Technique: Paired axial CT (left) and PSMA PET (right), 18F-PSMA tracer.
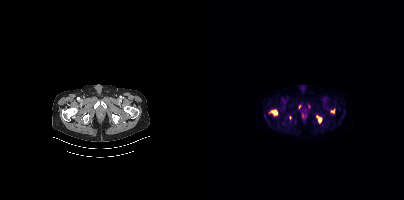
Findings: Coordinates are pixels of the whole 404×200 image, on the PET (right) panel. PSMA-avid tumor lesion bounding boxes (x1, y1, x2, y2): x1=269 y1=109 x2=277 y2=116 | x1=316 y1=115 x2=321 y2=122 | x1=330 y1=109 x2=335 y2=113. Small PSMA-avid foci (2 to 4 PET voxels across) near (center x, center y): (299, 106) | (290, 117) | (309, 106) | (302, 115).